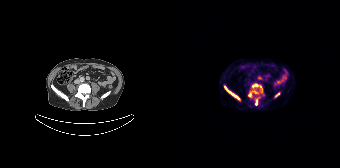
Findings: Coordinates are pixels of the whole 340×168 image, on the PET (right) panel. PSMA-avid tumor lesion bounding boxes (x0, y0)-(x1, y1): (225, 87)-(239, 99); (252, 84)-(258, 87); (255, 99)-(257, 105). Small PSMA-avid foci (2 to 4 PET voxels across) near (center x, center y): (249, 94); (260, 86); (278, 94).
- Paired axial CT (left) and PSMA PET (right), [68Ga]Ga-PSMA-11 tracer
- PET matrix 168×168, 4.1 mm in-plane voxel size